Technique: Paired axial CT (left) and PSMA PET (right), 18F-PSMA tracer. slice 173 of 299. PET matrix 256×256, 2.7 mm in-plane voxel size.
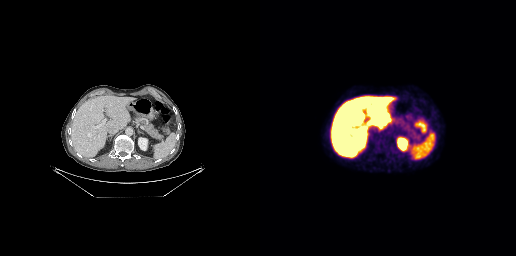
Findings: No PSMA-avid tumor lesions on this slice.